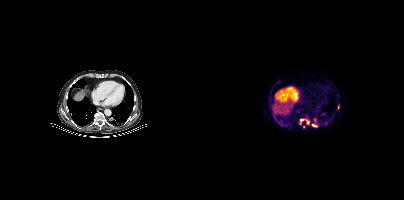
- Two-panel axial: CT | PSMA PET, [18F]PSMA-1007 tracer
Findings: Coordinates are pixels of the whole 404×200 image, on the PET (right) panel. (showing 4 of 7 foci) PSMA-avid tumor lesion bounding boxes (x0,y0,x1,y1): [306,119,309,124] [312,124,317,127]. Small PSMA-avid foci (2 to 4 PET voxels across) near (center x, center y): (301, 120) (303, 126).